- Paired axial CT (left) and PSMA PET (right), [18F]PSMA-1007 tracer
- acquired on GE Discovery 690
- slice position z = -485 mm
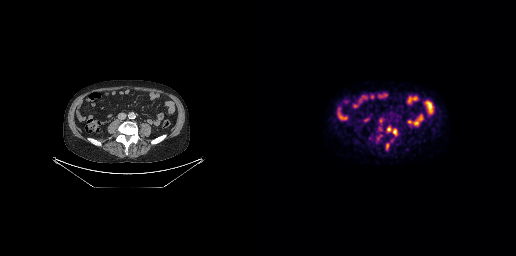
Findings: Coordinates are pixels of the whole 516×256 image, on the PET (right) panel. PSMA-avid tumor lesion bounding boxes (x0, y0)-(x1, y1): (393, 129)-(396, 135); (387, 127)-(391, 131); (386, 144)-(388, 148). Small PSMA-avid focus (2 to 4 PET voxels across) near (center x, center y): (380, 120).